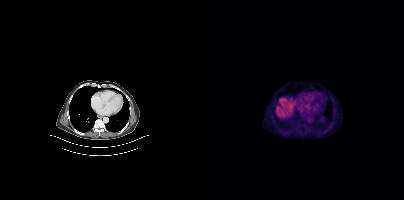
Negative for PSMA-avid disease on this slice.